Paired axial CT (left) and PSMA PET (right), [18F]PSMA-1007 tracer.
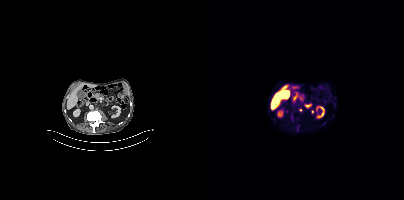
Coordinates are pixels of the whole 404×200 image, on the PET (right) panel. PSMA-avid tumor lesion bounding box (x0, y0)-(x1, y1): (297, 125)-(299, 131). Small PSMA-avid focus (2 to 4 PET voxels across) near (center x, center y): (300, 110).